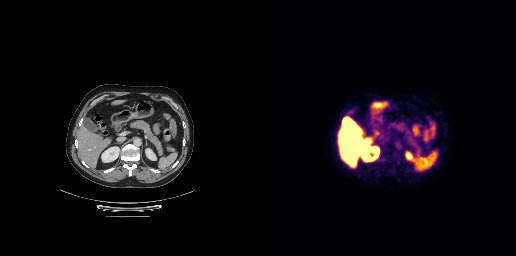
Paired axial CT (left) and PSMA PET (right), [18F]PSMA-1007 tracer. Slice position z = -425 mm. Negative for PSMA-avid disease on this slice.